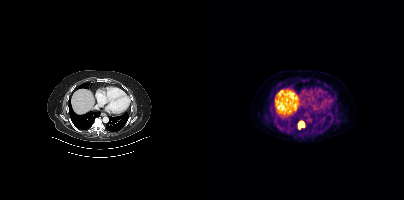
{"image_size":[404,200],"boxes_on":"pet_panel","coord_format":"x0,y0,x1,y1","lesion_bboxes":[[298,121,304,128]],"modality":"PSMA PET/CT","view":"axial","tracer":"18F"}